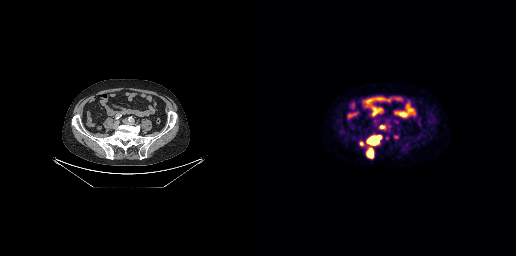
modality: PSMA PET/CT | tracer: 18F-PSMA | view: axial | PET matrix: 256×256
Coordinates are pixels of the whole 516×256 image, on the PET (right) panel. (showing 4 of 5 foci) PSMA-avid tumor lesion bounding boxes (x0,y0,x1,y1): [366,135,382,145], [366,147,373,158], [379,125,385,129]. Small PSMA-avid focus (2 to 4 PET voxels across) near (center x, center y): (361, 143).